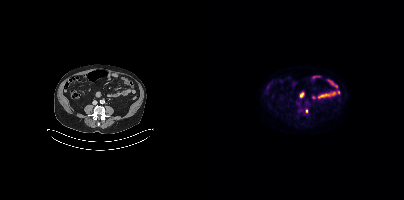
{"modality":"PSMA PET/CT","view":"axial","tracer":"[18F]PSMA-1007","image_size":[404,200],"boxes_on":"pet_panel","coord_format":"x0,y0,x1,y1","lesion_bboxes":[],"small_foci_centers":[[306,111]]}